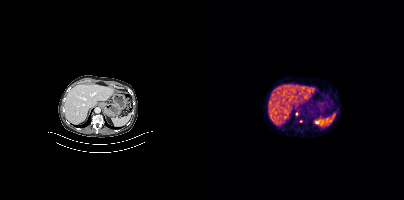
Coordinates are pixels of the whole 404×200 image, on the PET (right) panel. Small PSMA-avid foci (2 to 4 PET voxels across) near (center x, center y): (296, 114) / (300, 121).
modality: PSMA PET/CT | tracer: 68Ga-PSMA | view: axial | PET matrix: 200×200